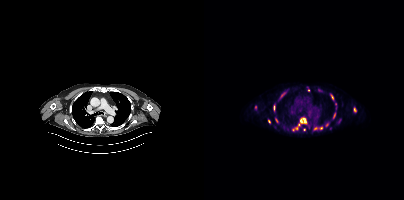
Technique: Left: CT. Right: PSMA PET, same axial level, 18F-PSMA tracer. acquired on Siemens Biograph mCT Flow 20.
Findings: Coordinates are pixels of the whole 404×200 image, on the PET (right) panel. (showing 12 of 16 foci) PSMA-avid tumor lesion bounding boxes (x0,y0,x1,y1): [300,118,306,123], [314,127,322,129], [280,92,285,98], [354,108,356,112], [331,94,333,99], [333,113,335,118]. Small PSMA-avid foci (2 to 4 PET voxels across) near (center x, center y): (296, 128), (327, 125), (276, 120), (269, 121), (298, 124), (304, 129).